Left: CT. Right: PSMA PET, same axial level, [18F]PSMA-1007 tracer.
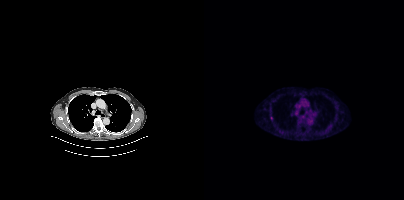
Coordinates are pixels of the whole 404×200 image, on the PET (right) panel. Small PSMA-avid focus (2 to 4 PET voxels across) near (center x, center y): (271, 117).